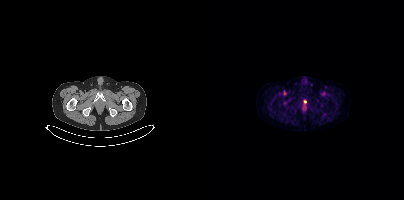
Findings: Only PSMA-avid lesion pieces thinner than 2 PET voxels on this slice (not listed).
- Left: CT. Right: PSMA PET, same axial level, 18F-PSMA tracer